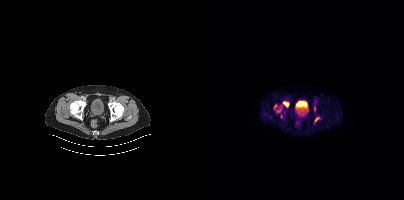
Technique: Paired axial CT (left) and PSMA PET (right), 18F tracer.
Findings: Coordinates are pixels of the whole 404×200 image, on the PET (right) panel. (showing 1 of 3 foci) PSMA-avid tumor lesion bounding box (x0, y0)-(x1, y1): (283, 102)-(288, 106).